Paired axial CT (left) and PSMA PET (right), [68Ga]Ga-PSMA-11 tracer. Slice 366 of 429.
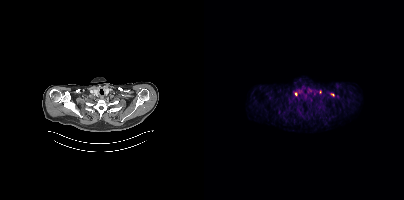
Coordinates are pixels of the whole 404×200 image, on the PET (right) panel. (showing 2 of 3 foci) Small PSMA-avid foci (2 to 4 PET voxels across) near (center x, center y): (320, 91) / (296, 93).